modality: PSMA PET/CT | tracer: 18F-PSMA | view: axial | PET matrix: 200×200 | redaction: privacy mask over head
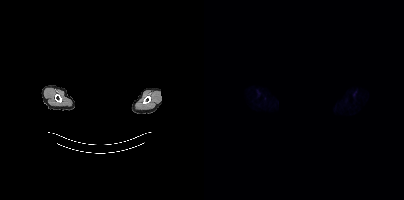
No tumor lesions annotated on this slice.